modality: PSMA PET/CT | tracer: 68Ga-PSMA | view: axial
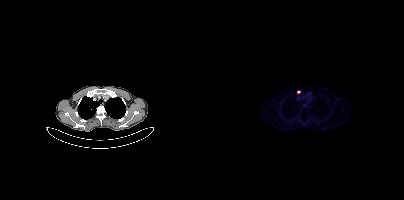
Coordinates are pixels of the whole 404×200 image, on the PET (right) panel. Small PSMA-avid focus (2 to 4 PET voxels across) near (center x, center y): (298, 92).